modality: PSMA PET/CT | tracer: 18F | view: axial | redaction: head region blanked (face removed)
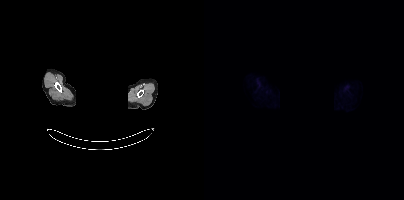
No tumor lesions annotated on this slice.